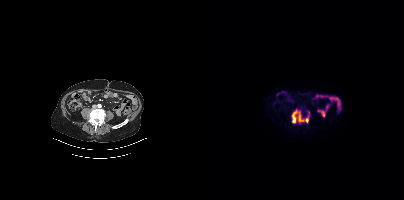
Findings: Coordinates are pixels of the whole 404×200 image, on the PET (right) panel. PSMA-avid tumor lesion bounding box (x1, y1, x2, y2): x1=291 y1=109 x2=310 y2=124.
Technique: Two-panel axial: CT | PSMA PET, [18F]PSMA-1007 tracer. acquired on Siemens Biograph mCT Flow 20.